Left: CT. Right: PSMA PET, same axial level, 18F tracer.
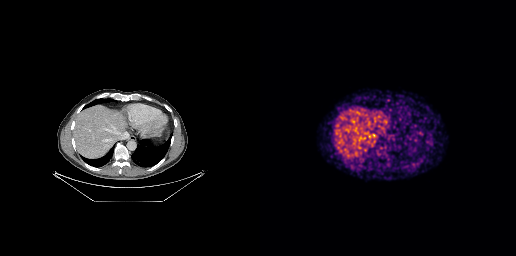
No PSMA-avid tumor lesions on this slice.